Two-panel axial: CT | PSMA PET, 68Ga-PSMA tracer. PET matrix 168×168, 4.1 mm in-plane voxel size.
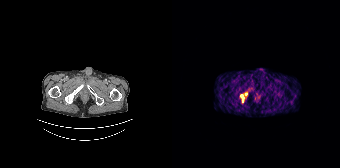
Coordinates are pixels of the whole 340×168 image, on the PET (right) panel. PSMA-avid tumor lesion bounding box (x1, y1, x2, y2): x1=240 y1=94 x2=244 y2=102. Small PSMA-avid focus (2 to 4 PET voxels across) near (center x, center y): (246, 94).